redaction: rectangle blanked before release | modality: PSMA PET/CT | tracer: 18F | view: axial | PET matrix: 200×200
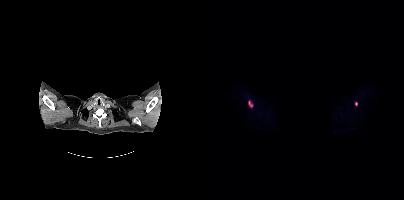
Coordinates are pixels of the whole 404×200 image, on the PET (right) panel. PSMA-avid tumor lesion bounding box (x0,y0,x1,y1): [248,100,253,107]. Small PSMA-avid focus (2 to 4 PET voxels across) near (center x, center y): (356, 103).